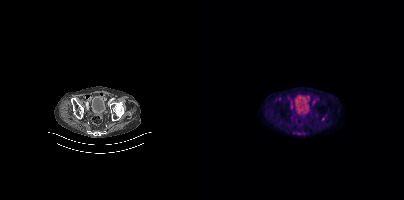
Technique: Left: CT. Right: PSMA PET, same axial level, [18F]PSMA-1007 tracer. slice position z = -1480 mm. PET matrix 200×200, 4.1 mm in-plane voxel size.
Findings: Coordinates are pixels of the whole 404×200 image, on the PET (right) panel. Small PSMA-avid focus (2 to 4 PET voxels across) near (center x, center y): (314, 100).